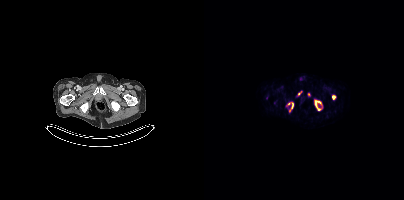
{"modality":"PSMA PET/CT","view":"axial","tracer":"18F","image_size":[404,200],"boxes_on":"pet_panel","coord_format":"x0,y0,x1,y1","partial":true,"lesion_bboxes":[[315,100,321,110],[332,95,335,99],[291,102,293,108],[298,91,301,95]],"small_foci_centers":[[288,103],[289,110]]}